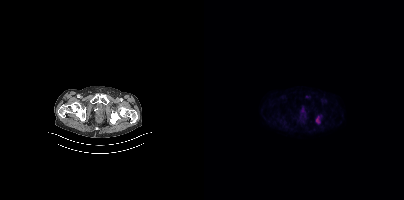
Paired axial CT (left) and PSMA PET (right), [18F]PSMA-1007 tracer. Slice 62 of 421. Coordinates are pixels of the whole 404×200 image, on the PET (right) panel. PSMA-avid tumor lesion bounding box (x1, y1, x2, y2): x1=316 y1=116 x2=319 y2=123.